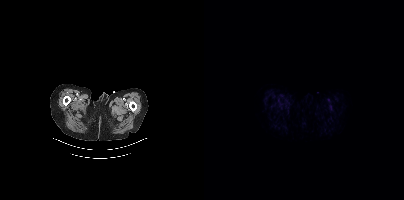
Paired axial CT (left) and PSMA PET (right), 18F tracer. Slice position z = -1024 mm. This slice has no annotated PSMA-avid lesion.